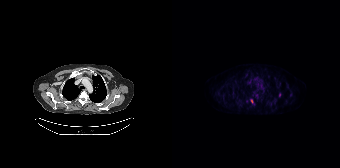
Coordinates are pixels of the whole 340×168 image, on the PET (right) panel. PSMA-avid tumor lesion bounding box (x0,y0,x1,y1): [251,99,253,103]. Small PSMA-avid focus (2 to 4 PET voxels across) near (center x, center y): (279, 95).